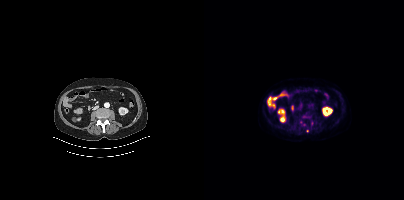
Coordinates are pixels of the whole 404×200 image, on the PET (right) panel. Small PSMA-avid foci (2 to 4 PET voxels across) near (center x, center y): (304, 124), (307, 130).